modality: PSMA PET/CT | tracer: 18F-PSMA | view: axial
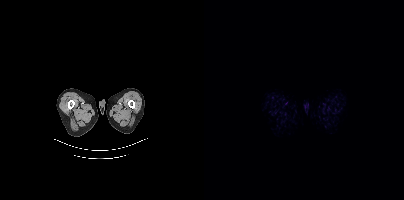
Negative for PSMA-avid disease on this slice.